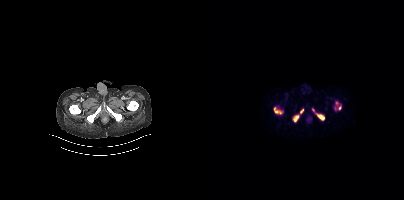
{"modality":"PSMA PET/CT","view":"axial","tracer":"68Ga-PSMA","image_size":[404,200],"boxes_on":"pet_panel","coord_format":"x0,y0,x1,y1","psma_avid_lesions":false}